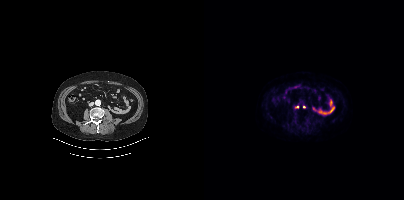
modality: PSMA PET/CT | tracer: 18F-PSMA | view: axial | PET matrix: 200×200
Coordinates are pixels of the whole 404×200 image, on the PET (right) panel. Small PSMA-avid foci (2 to 4 PET voxels across) near (center x, center y): (304, 106) / (297, 106).